- Two-panel axial: CT | PSMA PET, 18F tracer
- PET matrix 200×200, 4.1 mm in-plane voxel size
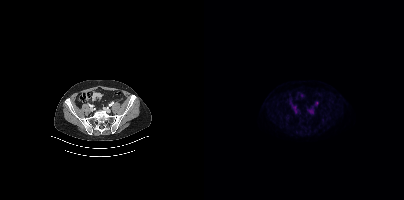
Findings: Only PSMA-avid lesion pieces thinner than 2 PET voxels on this slice (not listed).